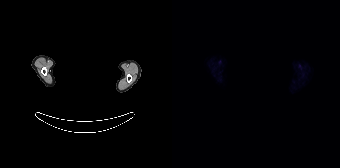
This slice has no annotated PSMA-avid lesion.
deidentification: privacy mask over head | modality: PSMA PET/CT | tracer: 18F | view: axial | PET matrix: 168×168